Paired axial CT (left) and PSMA PET (right), 68Ga-PSMA tracer. Acquired on Siemens Biograph 64-4R TruePoint. Slice position z = -1212 mm.
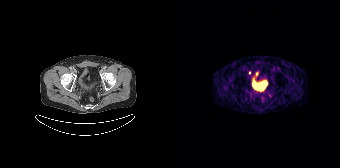
Coordinates are pixels of the whole 340×168 image, on the PET (right) panel. Small PSMA-avid focus (2 to 4 PET voxels across) near (center x, center y): (249, 72).